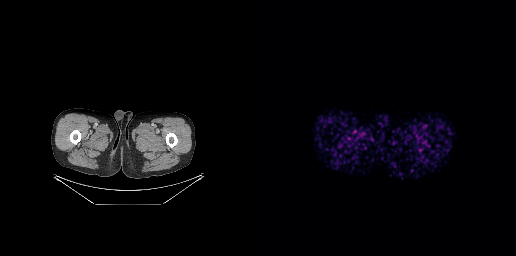
Negative for PSMA-avid disease on this slice.